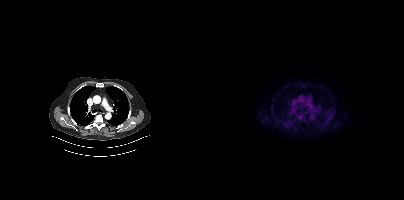
No PSMA-avid tumor lesions on this slice.